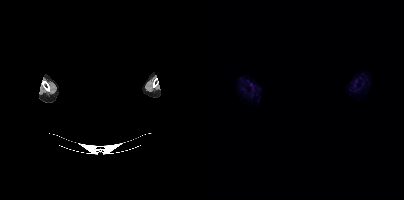
{"image_size":[404,200],"boxes_on":"pet_panel","coord_format":"x0,y0,x1,y1","psma_avid_lesions":false,"de-identification":"face masked with black rectangle","modality":"PSMA PET/CT","view":"axial","tracer":"18F-PSMA"}